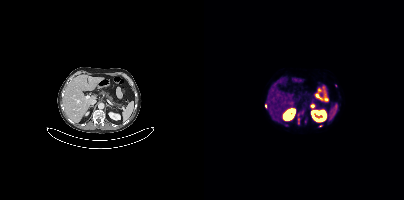
Coordinates are pixels of the whole 404×200 image, on the PET (right) panel. (showing 4 of 6 foci) PSMA-avid tumor lesion bounding boxes (x0, y0)-(x1, y1): (298, 118)-(299, 124) | (304, 118)-(307, 123). Small PSMA-avid foci (2 to 4 PET voxels across) near (center x, center y): (265, 105) | (320, 125).